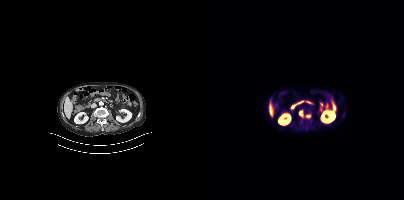
Paired axial CT (left) and PSMA PET (right), 18F-PSMA tracer. Coordinates are pixels of the whole 404×200 image, on the PET (right) panel. PSMA-avid tumor lesion bounding boxes (x1, y1, x2, y2): x1=299 y1=111 x2=304 y2=117 / x1=306 y1=114 x2=310 y2=118. Small PSMA-avid focus (2 to 4 PET voxels across) near (center x, center y): (301, 120).